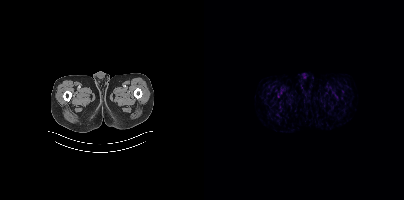
No tumor lesions annotated on this slice.